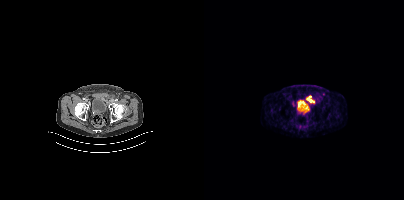
Two-panel axial: CT | PSMA PET, [68Ga]Ga-PSMA-11 tracer. Slice 64 of 373. Coordinates are pixels of the whole 404×200 image, on the PET (right) panel. PSMA-avid tumor lesion bounding box (x0, y0)-(x1, y1): (306, 96)-(314, 102).